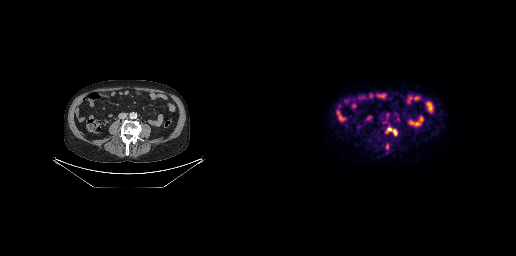
Technique: Paired axial CT (left) and PSMA PET (right), [18F]PSMA-1007 tracer. acquired on GE Discovery 690. slice position z = -478 mm. PET matrix 256×256, 2.7 mm in-plane voxel size.
Findings: Coordinates are pixels of the whole 516×256 image, on the PET (right) panel. PSMA-avid tumor lesion bounding box (x1, y1, x2, y2): x1=386 y1=127 x2=397 y2=135. Small PSMA-avid focus (2 to 4 PET voxels across) near (center x, center y): (387, 146).